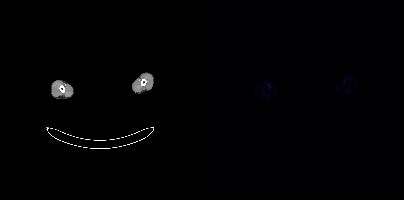
{"modality":"PSMA PET/CT","view":"axial","tracer":"68Ga-PSMA","image_size":[404,200],"boxes_on":"pet_panel","coord_format":"x0,y0,x1,y1","psma_avid_lesions":false,"redaction":"head region blanked (face removed)"}